modality: PSMA PET/CT | tracer: 68Ga-PSMA | view: axial | PET matrix: 256×256
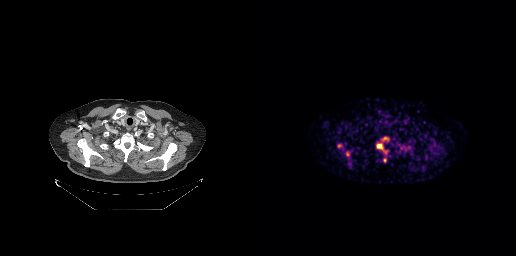
Coordinates are pixels of the whole 516×256 image, on the PET (right) panel. PSMA-avid tumor lesion bounding boxes (x0,y0,x1,y1): [376,143,387,153] [381,137,389,141] [346,151,349,156] [337,144,342,147] [383,158,386,162].